modality: PSMA PET/CT | tracer: [18F]PSMA-1007 | view: axial
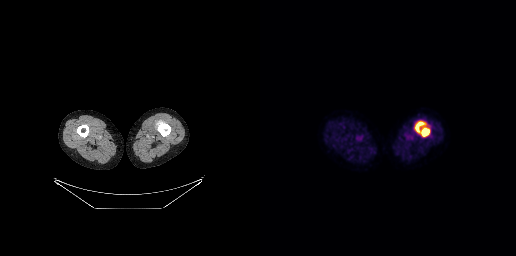
Coordinates are pixels of the whole 516×256 image, on the PET (right) panel. PSMA-avid tumor lesion bounding box (x0,y0,x1,y1): [415,121,429,136].